Paired axial CT (left) and PSMA PET (right), 18F tracer. Slice position z = -530 mm.
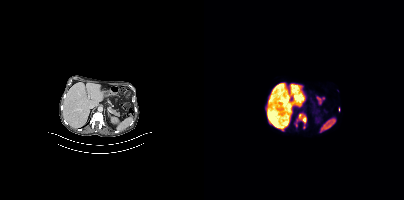
Coordinates are pixels of the whole 404×200 image, on the PET (right) panel. PSMA-avid tumor lesion bounding boxes (partial; 3 more foci not listed):
| # | x0 | y0 | x1 | y1 |
|---|---|---|---|---|
| 1 | 299 | 114 | 306 | 122 |